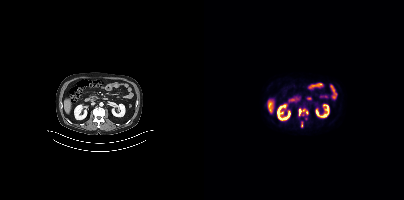
{"modality":"PSMA PET/CT","view":"axial","tracer":"18F","image_size":[404,200],"boxes_on":"pet_panel","coord_format":"x0,y0,x1,y1","partial":true,"lesion_bboxes":[[299,108,308,115],[301,122,302,126]]}